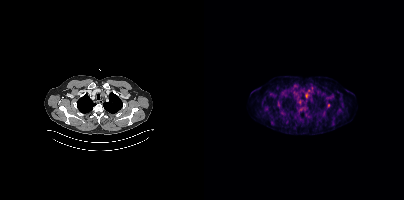
Coordinates are pixels of the whole 404×200 image, on the PET (right) panel. (showing 1 of 2 foci) Small PSMA-avid focus (2 to 4 PET voxels across) near (center x, center y): (306, 95).